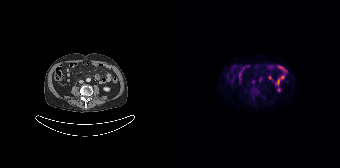
Negative for PSMA-avid disease on this slice. Two-panel axial: CT | PSMA PET, 18F tracer. Slice position z = -1210 mm.